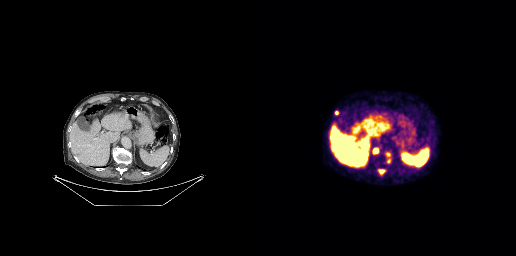
Coordinates are pixels of the whole 516×256 image, on the PET (right) panel. PSMA-avid tumor lesion bounding boxes (x1, y1, x2, y2): x1=378 y1=169 x2=385 y2=174 / x1=373 y1=148 x2=378 y2=153. Small PSMA-avid foci (2 to 4 PET voxels across) near (center x, center y): (336, 112) / (388, 160) / (388, 154).
modality: PSMA PET/CT | tracer: 18F | view: axial | PET matrix: 256×256